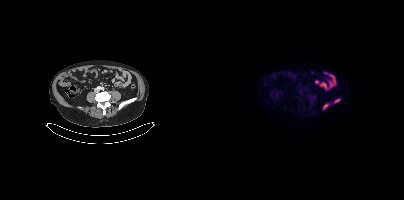
Coordinates are pixels of the whole 404×200 image, on the PET (right) panel. PSMA-avid tumor lesion bounding boxes:
| # | x0 | y0 | x1 | y1 |
|---|---|---|---|---|
| 1 | 323 | 103 | 329 | 109 |
| 2 | 334 | 98 | 340 | 103 |
Two-panel axial: CT | PSMA PET, [18F]PSMA-1007 tracer.